Technique: Two-panel axial: CT | PSMA PET, [18F]PSMA-1007 tracer. acquired on Siemens Biograph mCT Flow 20. slice 259 of 429.
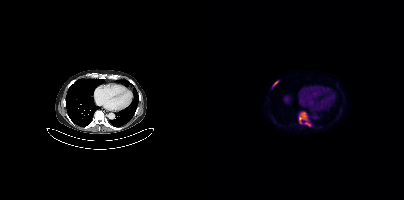
Findings: Coordinates are pixels of the whole 404×200 image, on the PET (right) panel. PSMA-avid tumor lesion bounding boxes (x0,y0,x1,y1): [299,112,307,123], [305,122,310,126], [273,81,278,86].